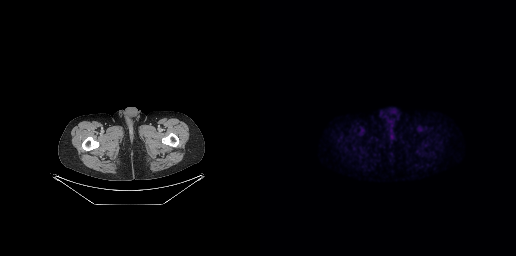
modality: PSMA PET/CT | tracer: 18F-PSMA | view: axial
Negative for PSMA-avid disease on this slice.